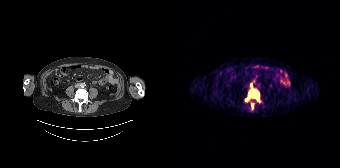
- Two-panel axial: CT | PSMA PET, 68Ga-PSMA tracer
- slice position z = -1105 mm
Findings: Coordinates are pixels of the whole 340×168 image, on the PET (right) panel. (showing 2 of 3 foci) PSMA-avid tumor lesion bounding boxes (x1, y1, x2, y2): x1=245 y1=87 x2=259 y2=101 | x1=251 y1=104 x2=253 y2=108.